Technique: Left: CT. Right: PSMA PET, same axial level, 18F tracer. acquired on Siemens Biograph mCT Flow 20. PET matrix 200×200, 4.1 mm in-plane voxel size.
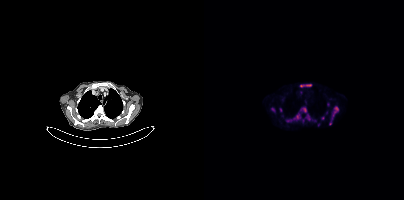
Findings: Coordinates are pixels of the whole 404×200 image, on the PET (right) panel. (showing 11 of 14 foci) PSMA-avid tumor lesion bounding boxes (x0,y0,x1,y1): [333,106,338,116] [300,84,311,86] [294,114,300,119] [301,108,306,112] [286,119,290,122] [308,115,309,119]. Small PSMA-avid foci (2 to 4 PET voxels across) near (center x, center y): (273, 109) (280, 110) (322, 118) (330, 123) (318, 124).